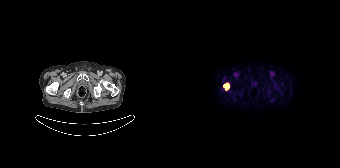
{"modality":"PSMA PET/CT","view":"axial","tracer":"18F-PSMA","image_size":[340,168],"boxes_on":"pet_panel","coord_format":"x0,y0,x1,y1","lesion_bboxes":[[223,82,229,90]]}